Technique: Two-panel axial: CT | PSMA PET, 18F tracer.
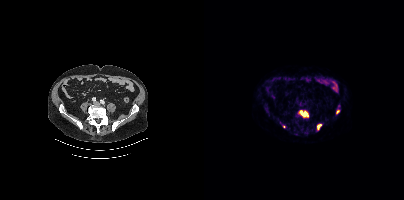
Findings: Coordinates are pixels of the whole 404×200 image, on the PET (right) panel. PSMA-avid tumor lesion bounding boxes (x0,y0,x1,y1): [299,111,308,117]; [317,124,321,129]. Small PSMA-avid foci (2 to 4 PET voxels across) near (center x, center y): (337, 111); (284, 126).